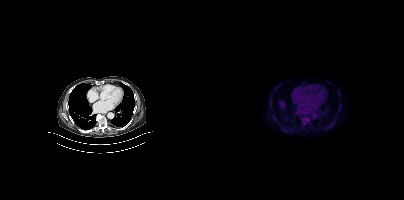
- Paired axial CT (left) and PSMA PET (right), 18F-PSMA tracer
- acquired on Siemens Biograph mCT Flow 20
- PET matrix 200×200, 4.1 mm in-plane voxel size
Findings: Coordinates are pixels of the whole 404×200 image, on the PET (right) panel. Small PSMA-avid foci (2 to 4 PET voxels across) near (center x, center y): (307, 119) | (303, 122).